- Left: CT. Right: PSMA PET, same axial level, 18F-PSMA tracer
- acquired on Siemens Biograph mCT Flow 20
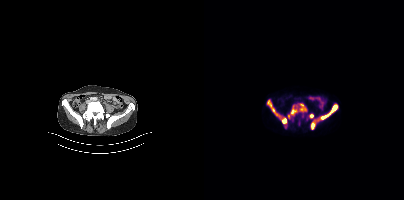
Findings: Coordinates are pixels of the whole 404×200 image, on the PET (right) panel. PSMA-avid tumor lesion bounding boxes (x0, y0)-(x1, y1): (288, 103)-(306, 118) | (267, 100)-(287, 124) | (318, 103)-(338, 120) | (310, 119)-(315, 129) | (309, 114)-(313, 118).